modality: PSMA PET/CT | tracer: 68Ga-PSMA | view: axial
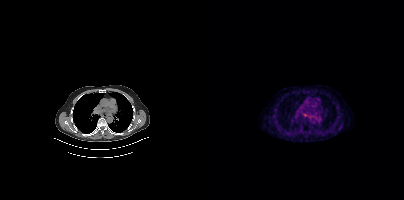
Negative for PSMA-avid disease on this slice.